Two-panel axial: CT | PSMA PET, [18F]PSMA-1007 tracer. Acquired on Siemens Biograph 64-4R TruePoint. Slice 87 of 165.
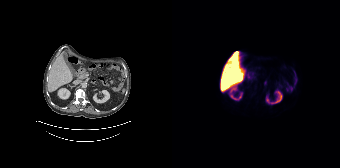
This slice has no annotated PSMA-avid lesion.